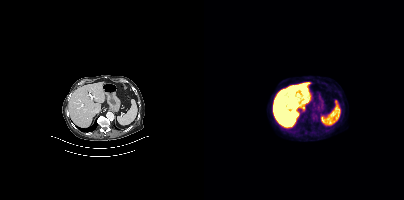
Findings: No PSMA-avid tumor lesions on this slice.
- Two-panel axial: CT | PSMA PET, 18F tracer
- acquired on Siemens Biograph mCT Flow 20
- slice position z = -1122 mm
- PET matrix 200×200, 4.1 mm in-plane voxel size